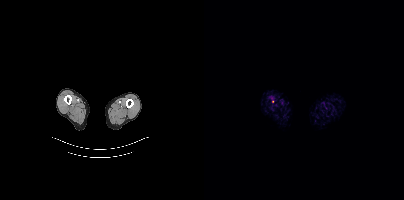
Coordinates are pixels of the whole 404×200 image, on the PET (right) panel. Small PSMA-avid focus (2 to 4 PET voxels across) near (center x, center y): (272, 101).